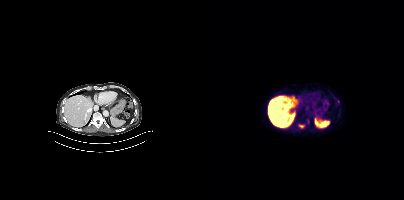
Technique: Two-panel axial: CT | PSMA PET, 18F-PSMA tracer. acquired on Siemens Biograph mCT Flow 20. slice position z = -632 mm. PET matrix 200×200, 4.1 mm in-plane voxel size.
Findings: Coordinates are pixels of the whole 404×200 image, on the PET (right) panel. PSMA-avid tumor lesion bounding box (x0, y0)-(x1, y1): (299, 124)-(304, 128). Small PSMA-avid focus (2 to 4 PET voxels across) near (center x, center y): (338, 101).